modality: PSMA PET/CT | tracer: [18F]PSMA-1007 | view: axial | PET matrix: 200×200
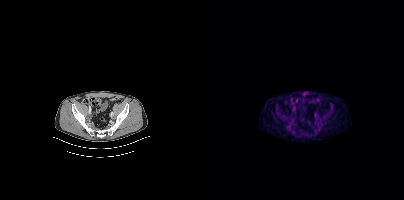
No PSMA-avid tumor lesions on this slice.